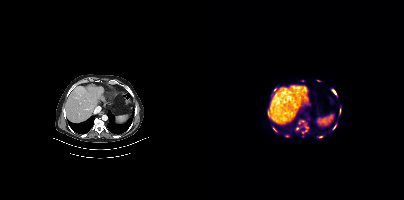
Findings: Coordinates are pixels of the whole 404×200 image, on the PET (right) panel. (showing 6 of 9 foci) PSMA-avid tumor lesion bounding boxes (x0,y0,x1,y1): [332,90,336,94], [333,125,336,129]. Small PSMA-avid foci (2 to 4 PET voxels across) near (center x, center y): (274, 128), (275, 89), (320, 136), (297, 128).
Technique: Left: CT. Right: PSMA PET, same axial level, [18F]PSMA-1007 tracer. PET matrix 200×200, 4.1 mm in-plane voxel size.